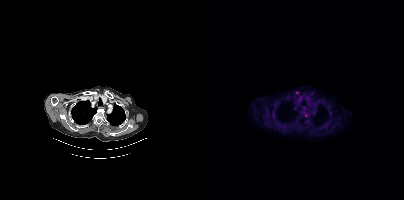
Only PSMA-avid lesion pieces thinner than 2 PET voxels on this slice (not listed).